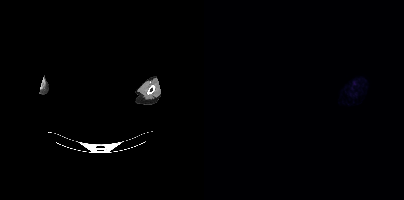
No tumor lesions annotated on this slice. Paired axial CT (left) and PSMA PET (right), [18F]PSMA-1007 tracer. Acquired on Siemens Biograph mCT Flow 20. PET matrix 200×200, 4.1 mm in-plane voxel size. Any black rectangle over the head is a privacy mask, not anatomy.